Left: CT. Right: PSMA PET, same axial level, 18F-PSMA tracer.
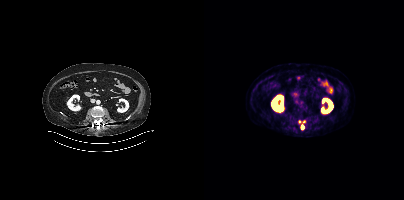
Coordinates are pixels of the whole 404×200 image, on the PET (right) panel. PSMA-avid tumor lesion bounding boxes:
| # | x0 | y0 | x1 | y1 |
|---|---|---|---|---|
| 1 | 298 | 120 | 305 | 124 |
Small PSMA-avid focus (2 to 4 PET voxels across) near (center x, center y): (302, 127).